- Left: CT. Right: PSMA PET, same axial level, [68Ga]Ga-PSMA-11 tracer
- slice 154 of 195
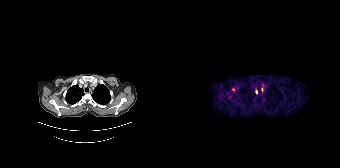
Findings: Coordinates are pixels of the whole 340×168 image, on the PET (right) panel. (showing 2 of 3 foci) Small PSMA-avid foci (2 to 4 PET voxels across) near (center x, center y): (256, 91) / (261, 89).